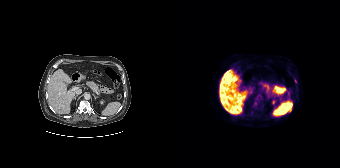
{"modality":"PSMA PET/CT","view":"axial","tracer":"[18F]PSMA-1007","image_size":[340,168],"boxes_on":"pet_panel","coord_format":"x0,y0,x1,y1","lesion_bboxes":[],"small_foci_centers":[[295,80]]}